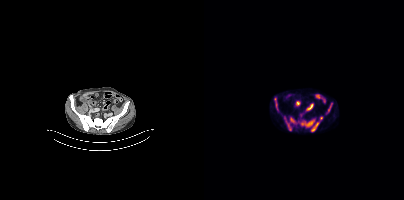
Left: CT. Right: PSMA PET, same axial level, 18F-PSMA tracer. Acquired on Siemens Biograph mCT Flow 20. Slice 108 of 375.
Coordinates are pixels of the whole 404×200 image, on the PET (right) panel. PSMA-avid tumor lesion bounding boxes:
| # | x0 | y0 | x1 | y1 |
|---|---|---|---|---|
| 1 | 300 | 116 | 322 | 131 |
| 2 | 284 | 116 | 295 | 130 |
| 3 | 274 | 97 | 278 | 110 |
| 4 | 328 | 103 | 332 | 112 |